Paired axial CT (left) and PSMA PET (right), 18F-PSMA tracer. Slice position z = -1007 mm.
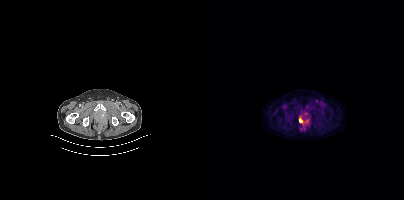
Coordinates are pixels of the whole 404×200 image, on the PET (right) panel. Small PSMA-avid focus (2 to 4 PET voxels across) near (center x, center y): (300, 120).